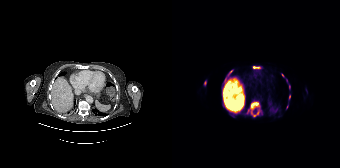
Technique: Paired axial CT (left) and PSMA PET (right), 18F-PSMA tracer. acquired on Siemens Biograph 64-4R TruePoint.
Findings: Coordinates are pixels of the whole 340×168 image, on the PET (right) panel. (showing 7 of 9 foci) PSMA-avid tumor lesion bounding boxes (x1, y1, x2, y2): x1=248 y1=101 x2=259 y2=116 | x1=253 y1=66 x2=260 y2=68 | x1=228 y1=70 x2=232 y2=75. Small PSMA-avid foci (2 to 4 PET voxels across) near (center x, center y): (205, 82) | (289, 96) | (282, 75) | (289, 86).